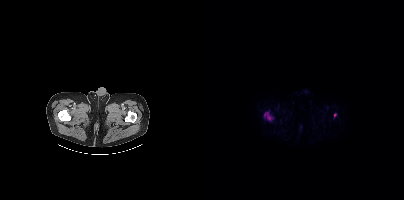
{"modality":"PSMA PET/CT","view":"axial","tracer":"18F","image_size":[404,200],"boxes_on":"pet_panel","coord_format":"x0,y0,x1,y1","lesion_bboxes":[[265,113,272,120]],"small_foci_centers":[[335,114]]}